modality: PSMA PET/CT | tracer: [18F]PSMA-1007 | view: axial | PET matrix: 200×200
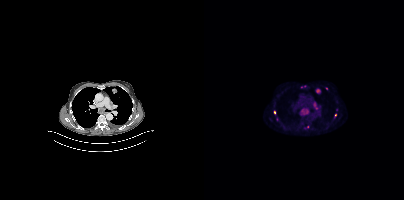
Coordinates are pixels of the whole 404×200 image, on the PET (right) panel. (showing 7 of 11 foci) PSMA-avid tumor lesion bounding boxes (x0, y0)-(x1, y1): (300, 108)-(309, 115); (312, 101)-(318, 109); (316, 89)-(320, 92). Small PSMA-avid foci (2 to 4 PET voxels across) near (center x, center y): (326, 88); (335, 115); (274, 112); (307, 126).